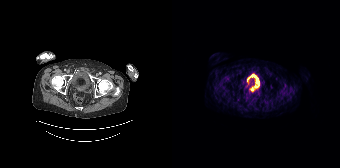
{"modality":"PSMA PET/CT","view":"axial","tracer":"68Ga-PSMA","image_size":[340,168],"boxes_on":"pet_panel","coord_format":"x0,y0,x1,y1","psma_avid_lesions":false}